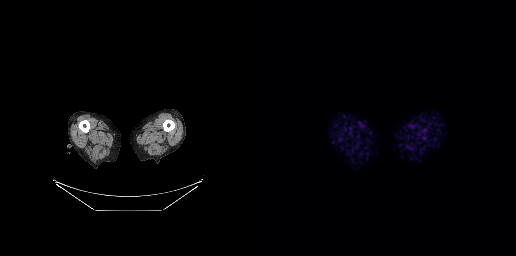
Findings: No tumor lesions annotated on this slice.
- Paired axial CT (left) and PSMA PET (right), 18F-PSMA tracer
- PET matrix 256×256, 2.7 mm in-plane voxel size